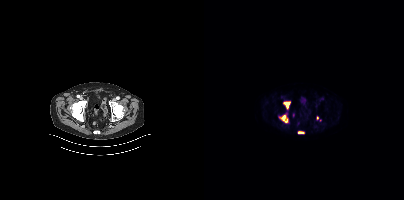
Findings: Coordinates are pixels of the whole 404×200 image, on the PET (right) panel. (showing 4 of 6 foci) PSMA-avid tumor lesion bounding boxes (x1, y1, x2, y2): x1=281 y1=115 x2=287 y2=122 / x1=284 y1=102 x2=290 y2=108 / x1=298 y1=131 x2=303 y2=133. Small PSMA-avid focus (2 to 4 PET voxels across) near (center x, center y): (317, 118).
- Paired axial CT (left) and PSMA PET (right), [18F]PSMA-1007 tracer
- acquired on Siemens Biograph mCT Flow 20
- slice 84 of 423
- PET matrix 200×200, 4.1 mm in-plane voxel size